Technique: Two-panel axial: CT | PSMA PET, [18F]PSMA-1007 tracer. slice 259 of 371.
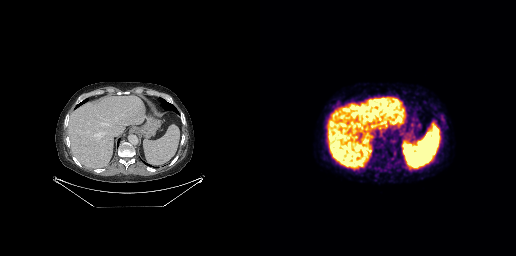
Findings: No tumor lesions annotated on this slice.